Two-panel axial: CT | PSMA PET, [18F]PSMA-1007 tracer. Slice position z = -592 mm. PET matrix 200×200, 4.1 mm in-plane voxel size.
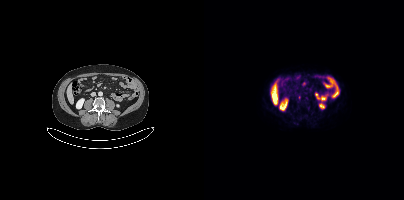
Coordinates are pixels of the whole 404×200 image, on the PET (right) panel. Small PSMA-avid foci (2 to 4 PET voxels across) near (center x, center y): (299, 96), (305, 92).